Technique: Left: CT. Right: PSMA PET, same axial level, 18F-PSMA tracer. acquired on Siemens Biograph mCT Flow 20. slice 352 of 450.
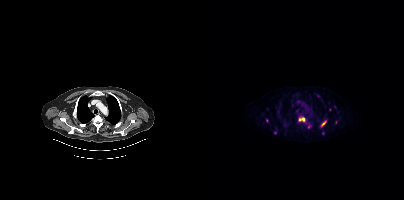
Findings: Coordinates are pixels of the whole 404×200 image, on the PET (right) panel. (showing 10 of 11 foci) PSMA-avid tumor lesion bounding boxes (x0,y0,x1,y1): [299,117,305,122], [321,120,326,125]. Small PSMA-avid foci (2 to 4 PET voxels across) near (center x, center y): (318, 95), (267, 120), (275, 132), (323, 133), (335, 106), (329, 109), (296, 110), (308, 126).